Face de-identified by blanking a block of the head. Paired axial CT (left) and PSMA PET (right), 68Ga tracer. Acquired on Siemens Biograph 64-4R TruePoint.
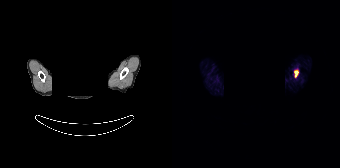
Coordinates are pixels of the whole 340×168 image, on the PET (right) panel. PSMA-avid tumor lesion bounding box (x0, y0)-(x1, y1): (294, 70)-(298, 77).